Technique: Paired axial CT (left) and PSMA PET (right), 18F tracer. PET matrix 168×168, 4.1 mm in-plane voxel size.
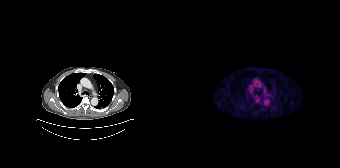
Findings: Coordinates are pixels of the whole 340×168 image, on the PET (right) panel. Small PSMA-avid focus (2 to 4 PET voxels across) near (center x, center y): (257, 100).